Face de-identified by blanking a block of the head. Left: CT. Right: PSMA PET, same axial level, [18F]PSMA-1007 tracer. Acquired on Siemens Biograph mCT Flow 20.
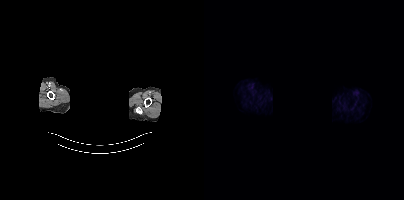
No tumor lesions annotated on this slice.